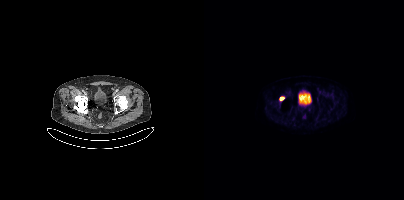
{"modality":"PSMA PET/CT","view":"axial","tracer":"18F","image_size":[404,200],"boxes_on":"pet_panel","coord_format":"x0,y0,x1,y1","lesion_bboxes":[],"small_foci_centers":[[281,98]]}